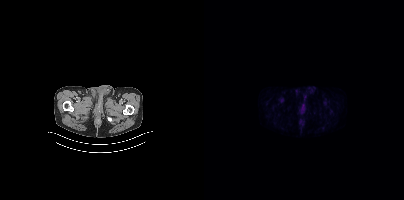
- Left: CT. Right: PSMA PET, same axial level, [18F]PSMA-1007 tracer
- slice 27 of 411
- PET matrix 200×200, 4.1 mm in-plane voxel size
Findings: No PSMA-avid tumor lesions on this slice.